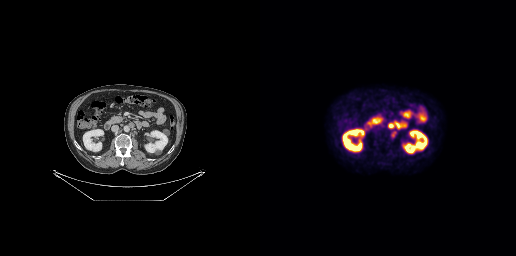
Left: CT. Right: PSMA PET, same axial level, [18F]PSMA-1007 tracer. Acquired on GE Discovery 690. Slice position z = -416 mm. Coordinates are pixels of the whole 516×256 image, on the PET (right) panel. PSMA-avid tumor lesion bounding boxes (x0,y0,x1,y1): [388,122,395,128], [391,132,396,137].